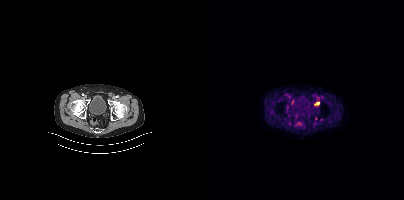
Coordinates are pixels of the whole 404×200 image, on the PET (right) panel. (showing 2 of 3 foci) PSMA-avid tumor lesion bounding box (x1, y1, x2, y2): x1=315 y1=102 x2=319 y2=104. Small PSMA-avid focus (2 to 4 PET voxels across) near (center x, center y): (315, 118).